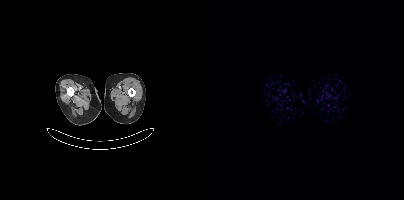
Findings: No PSMA-avid tumor lesions on this slice.
- Left: CT. Right: PSMA PET, same axial level, [18F]PSMA-1007 tracer
- acquired on Siemens Biograph mCT Flow 20